Paired axial CT (left) and PSMA PET (right), 18F-PSMA tracer. PET matrix 200×200, 4.1 mm in-plane voxel size.
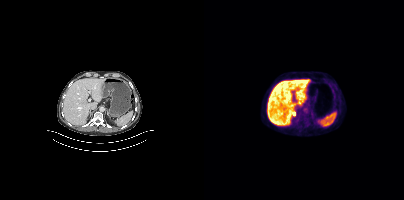
No PSMA-avid tumor lesions on this slice.